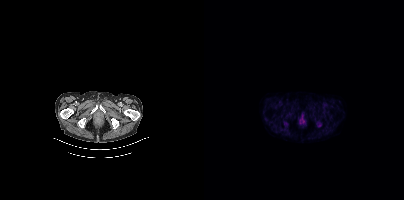
This slice has no annotated PSMA-avid lesion.